Technique: Two-panel axial: CT | PSMA PET, 18F-PSMA tracer. slice 14 of 165. PET matrix 168×168, 4.1 mm in-plane voxel size.
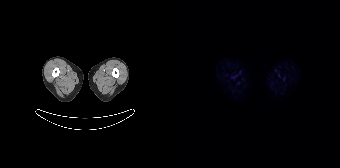
Findings: No PSMA-avid tumor lesions on this slice.